modality: PSMA PET/CT | tracer: [18F]PSMA-1007 | view: axial
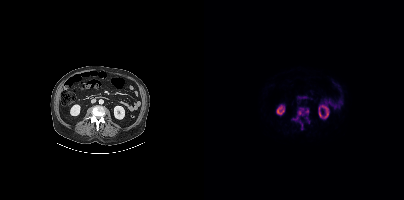
Coordinates are pixels of the whole 404×200 image, on the PET (right) panel. PSMA-avid tumor lesion bounding boxes (x0, y0)-(x1, y1): (292, 108)-(309, 121) | (299, 120)-(302, 129) | (306, 117)-(309, 123).